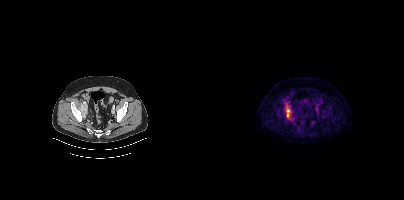
- Paired axial CT (left) and PSMA PET (right), [18F]PSMA-1007 tracer
- PET matrix 200×200, 4.1 mm in-plane voxel size
Findings: Coordinates are pixels of the whole 404×200 image, on the PET (right) panel. PSMA-avid tumor lesion bounding box (x1, y1, x2, y2): x1=286 y1=104 x2=291 y2=117.